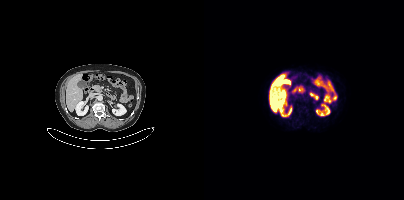
This slice has no annotated PSMA-avid lesion.